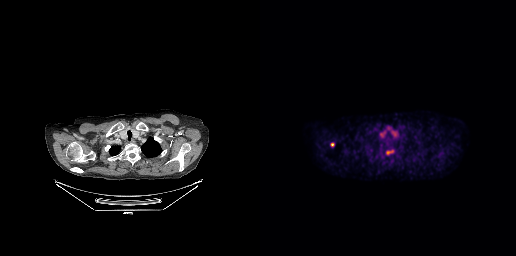
Two-panel axial: CT | PSMA PET, 18F-PSMA tracer. Slice 248 of 299. Coordinates are pixels of the whole 516×256 image, on the PET (right) panel. Small PSMA-avid foci (2 to 4 PET voxels across) near (center x, center y): (332, 144) | (388, 152).